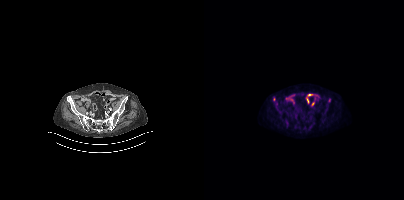
{"image_size":[404,200],"boxes_on":"pet_panel","coord_format":"x0,y0,x1,y1","lesion_bboxes":[[275,105,277,109]],"small_foci_centers":[[274,99],[329,100]],"modality":"PSMA PET/CT","view":"axial","tracer":"[18F]PSMA-1007"}